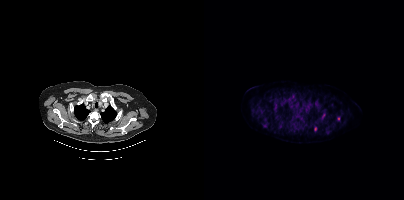
modality: PSMA PET/CT | tracer: 18F-PSMA | view: axial
Coordinates are pixels of the whole 404×200 image, on the PET (right) panel. (showing 2 of 3 foci) Small PSMA-avid foci (2 to 4 PET voxels across) near (center x, center y): (315, 129) (338, 118).